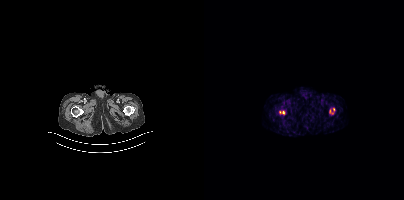
- Two-panel axial: CT | PSMA PET, 18F tracer
- acquired on Siemens Biograph mCT Flow 20
- PET matrix 200×200, 4.1 mm in-plane voxel size
Findings: Coordinates are pixels of the whole 404×200 image, on the PET (right) panel. PSMA-avid tumor lesion bounding boxes (x1, y1, x2, y2): x1=329 y1=108 x2=335 y2=114 / x1=279 y1=110 x2=285 y2=114.